A rectangle over the head was blacked out to remove identifiable facial features.
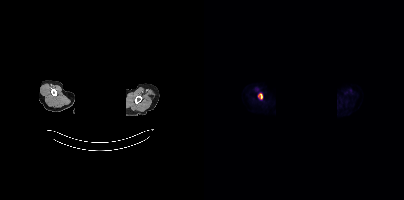
Coordinates are pixels of the whole 404×200 image, on the PET (right) panel. PSMA-avid tumor lesion bounding box (x1, y1, x2, y2): x1=258 y1=93 x2=262 y2=99.